- Paired axial CT (left) and PSMA PET (right), 18F-PSMA tracer
- PET matrix 168×168, 4.1 mm in-plane voxel size
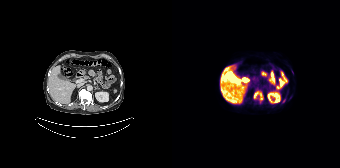
Findings: Coordinates are pixels of the whole 340×168 image, on the PET (right) panel. PSMA-avid tumor lesion bounding box (x0,y0,x1,y1): [253,91,263,100].